Paired axial CT (left) and PSMA PET (right), 68Ga tracer. Acquired on Siemens Biograph 64-4R TruePoint. PET matrix 168×168, 4.1 mm in-plane voxel size. A rectangle over the head was blacked out to remove identifiable facial features.
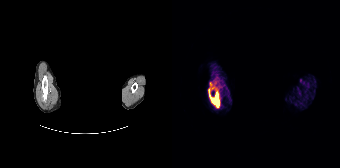
Coordinates are pixels of the whole 340×168 image, on the PET (right) panel. PSMA-avid tumor lesion bounding boxes:
| # | x0 | y0 | x1 | y1 |
|---|---|---|---|---|
| 1 | 208 | 88 | 219 | 107 |
| 2 | 209 | 82 | 213 | 86 |
Small PSMA-avid focus (2 to 4 PET voxels across) near (center x, center y): (213, 88).